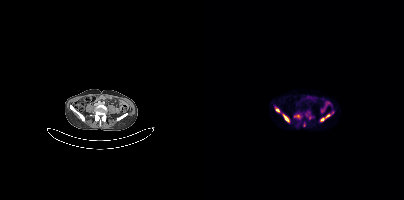
Coordinates are pixels of the whole 404×200 image, on the PET (right) panel. (showing 5 of 6 foci) PSMA-avid tumor lesion bounding boxes (x1, y1, x2, y2): x1=283 y1=114 x2=288 y2=121 / x1=294 y1=114 x2=300 y2=118 / x1=275 y1=107 x2=279 y2=111 / x1=326 y1=114 x2=330 y2=117. Small PSMA-avid focus (2 to 4 PET voxels across) near (center x, center y): (322, 119).